- Paired axial CT (left) and PSMA PET (right), 18F-PSMA tracer
- PET matrix 200×200, 4.1 mm in-plane voxel size
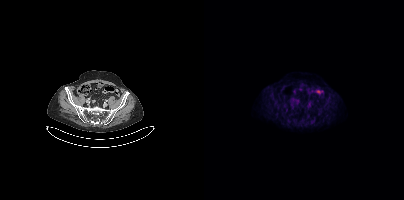
Findings: No PSMA-avid tumor lesions on this slice.